modality: PSMA PET/CT | tracer: 18F | view: axial
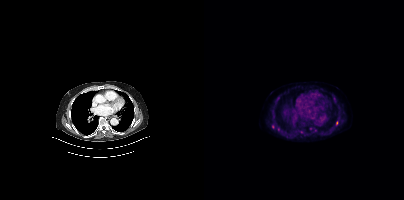
Coordinates are pixels of the whole 404×200 image, on the PET (right) panel. (showing 2 of 5 foci) Small PSMA-avid foci (2 to 4 PET voxels across) near (center x, center y): (336, 122), (310, 128).